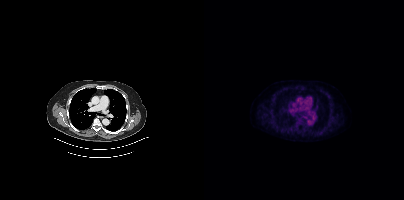
- Paired axial CT (left) and PSMA PET (right), 18F-PSMA tracer
- acquired on Siemens Biograph mCT Flow 20
- PET matrix 200×200, 4.1 mm in-plane voxel size
Findings: No PSMA-avid tumor lesions on this slice.